Two-panel axial: CT | PSMA PET, 18F-PSMA tracer. Acquired on Siemens Biograph mCT Flow 20. Slice position z = -580 mm. PET matrix 200×200, 4.1 mm in-plane voxel size.
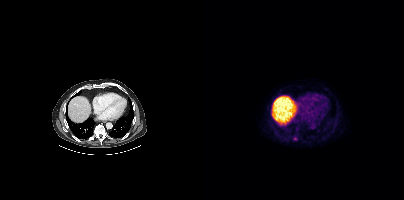
Coordinates are pixels of the whole 404×200 image, on the PET (right) panel. PSMA-avid tumor lesion bounding box (x0, y0)-(x1, y1): (293, 137)-(297, 140).